Two-panel axial: CT | PSMA PET, 18F tracer. Slice 282 of 373.
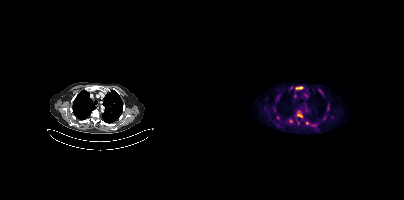
Coordinates are pixels of the whole 404×200 image, on the PET (right) panel. PSMA-avid tumor lesion bounding boxes (partial; 3 more foci not listed):
| # | x0 | y0 | x1 | y1 |
|---|---|---|---|---|
| 1 | 295 | 86 | 303 | 89 |
| 2 | 297 | 114 | 302 | 117 |
Small PSMA-avid foci (2 to 4 PET voxels across) near (center x, center y): (322, 93); (274, 109); (306, 122).